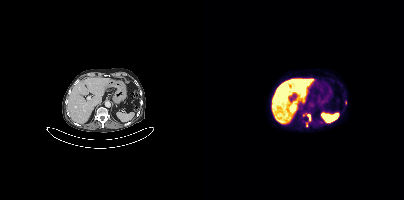
modality: PSMA PET/CT | tracer: 18F-PSMA | view: axial
Coordinates are pixels of the whole 404×200 image, on the PET (right) panel. (showing 1 of 2 foci) PSMA-avid tumor lesion bounding box (x0,y0,x1,y1): [307,114,310,120].